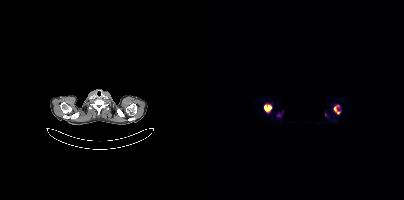
Coordinates are pixels of the whole 404×200 image, on the PET (right) panel. PSMA-avid tumor lesion bounding boxes (partial; 1 more focus not listed):
| # | x0 | y0 | x1 | y1 |
|---|---|---|---|---|
| 1 | 264 | 104 | 271 | 112 |
| 2 | 334 | 106 | 339 | 114 |
An anonymization step blacked out a rectangle in this scan. Two-panel axial: CT | PSMA PET, 68Ga tracer. Slice 336 of 393.